- Left: CT. Right: PSMA PET, same axial level, 18F tracer
- PET matrix 200×200, 4.1 mm in-plane voxel size
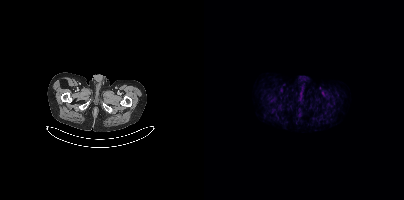
Findings: No PSMA-avid tumor lesions on this slice.